A rectangular block over the head has been blanked out for de-identification. Left: CT. Right: PSMA PET, same axial level, [18F]PSMA-1007 tracer. Slice 397 of 413. PET matrix 200×200, 4.1 mm in-plane voxel size.
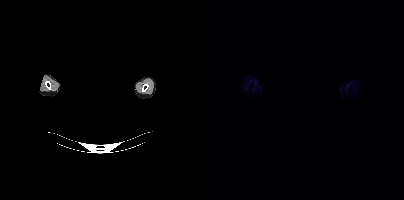
No PSMA-avid tumor lesions on this slice.